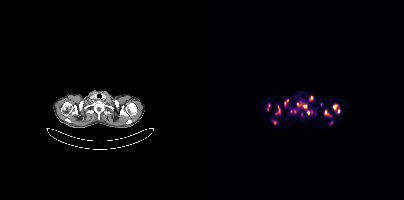
Coordinates are pixels of the whole 404×200 image, on the PET (right) panel. PSMA-avid tumor lesion bounding boxes (partial; 4 more foci not listed):
| # | x0 | y0 | x1 | y1 |
|---|---|---|---|---|
| 1 | 302 | 104 | 307 | 108 |
| 2 | 333 | 105 | 337 | 110 |
| 3 | 324 | 110 | 328 | 115 |
| 4 | 284 | 99 | 288 | 105 |
| 5 | 278 | 106 | 280 | 112 |
Small PSMA-avid foci (2 to 4 PET voxels across) near (center x, center y): (308, 112); (295, 111); (338, 111); (311, 97); (297, 104); (291, 111); (301, 114); (274, 122); (267, 109); (331, 122).
Left: CT. Right: PSMA PET, same axial level, [68Ga]Ga-PSMA-11 tracer. Acquired on Siemens Biograph mCT Flow 20.